- facial anatomy redacted by setting a rectangular region of the head to black
- Paired axial CT (left) and PSMA PET (right), 18F tracer
- acquired on Siemens Biograph mCT Flow 20
- PET matrix 200×200, 4.1 mm in-plane voxel size
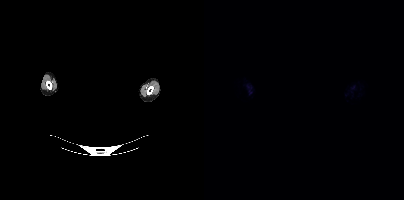
Findings: No PSMA-avid tumor lesions on this slice.